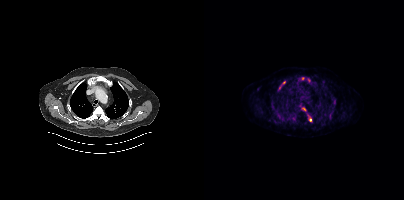
{"modality":"PSMA PET/CT","view":"axial","tracer":"[18F]PSMA-1007","image_size":[404,200],"boxes_on":"pet_panel","coord_format":"x0,y0,x1,y1","lesion_bboxes":[[288,113,296,122],[278,81,285,90],[328,111,333,117],[304,115,311,124],[275,112,279,116],[332,99,335,103],[301,76,306,80],[301,107,305,110],[271,101,273,105],[308,78,310,82]],"small_foci_centers":[[323,81]]}